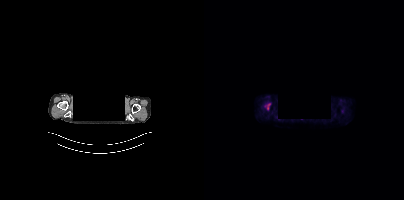
Findings: Coordinates are pixels of the whole 404×200 image, on the PET (right) panel. PSMA-avid tumor lesion bounding box (x0, y0)-(x1, y1): (265, 103)-(270, 109).
- privacy masking over the head, with the pixels inside a rectangle set to black
- Paired axial CT (left) and PSMA PET (right), 18F tracer